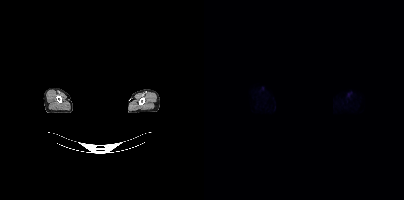
Negative for PSMA-avid disease on this slice. Paired axial CT (left) and PSMA PET (right), [18F]PSMA-1007 tracer. Acquired on Siemens Biograph mCT Flow 20. Face de-identified by blanking a block of the head.